Left: CT. Right: PSMA PET, same axial level, 18F-PSMA tracer. Slice position z = -1224 mm.
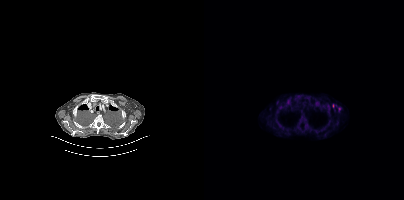
Coordinates are pixels of the whole 404×200 image, on the PET (right) panel. (showing 2 of 5 foci) Small PSMA-avid foci (2 to 4 PET voxels across) near (center x, center y): (304, 119) | (288, 101).